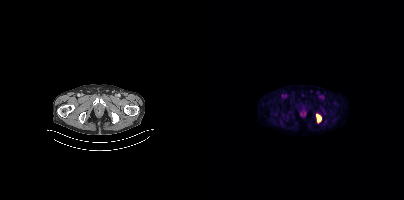
Technique: Two-panel axial: CT | PSMA PET, 18F-PSMA tracer. acquired on Siemens Biograph mCT Flow 20.
Findings: Coordinates are pixels of the whole 404×200 image, on the PET (right) panel. PSMA-avid tumor lesion bounding box (x0, y0)-(x1, y1): (316, 114)-(321, 122).